Paired axial CT (left) and PSMA PET (right), 18F tracer. Slice position z = -1472 mm.
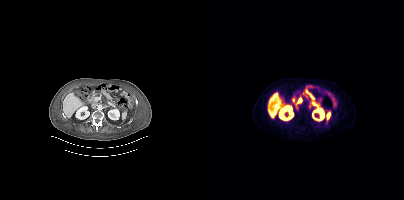
This slice has no annotated PSMA-avid lesion.